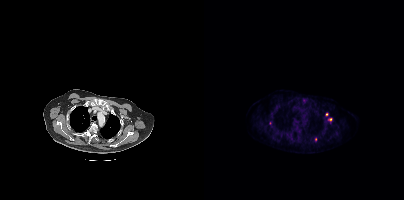
modality: PSMA PET/CT | tracer: [18F]PSMA-1007 | view: axial | PET matrix: 200×200
Coordinates are pixels of the whole 404×200 image, on the PET (right) panel. Small PSMA-avid focus (2 to 4 PET voxels across) near (center x, center y): (315, 139).